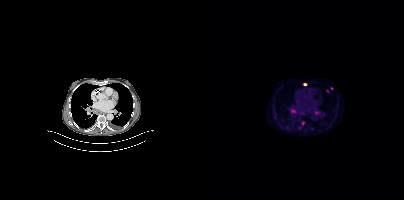
Coordinates are pixels of the whole 404×200 image, on the PET (right) panel. (showing 6 of 7 foci) PSMA-avid tumor lesion bounding boxes (x0, y0)-(x1, y1): (314, 110)-(320, 115) / (291, 109)-(295, 112). Small PSMA-avid foci (2 to 4 PET voxels across) near (center x, center y): (304, 84) / (327, 91) / (312, 128) / (331, 88).